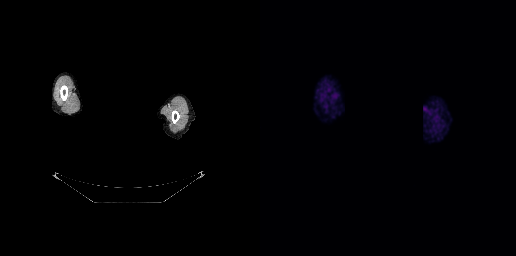
{"modality":"PSMA PET/CT","view":"axial","tracer":"18F-PSMA","image_size":[516,256],"boxes_on":"pet_panel","coord_format":"x0,y0,x1,y1","deidentification":"privacy mask over head","psma_avid_lesions":false}